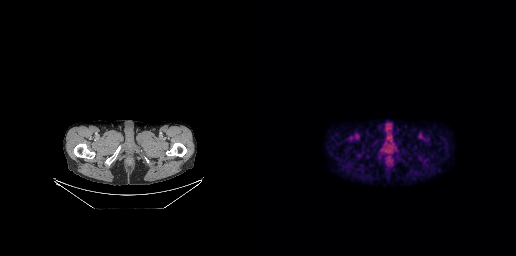
Coordinates are pixels of the whole 516×256 image, on the PET (right) panel. PSMA-avid tumor lesion bounding box (x0, y0)-(x1, y1): (385, 155)-(394, 163). Two-panel axial: CT | PSMA PET, 18F-PSMA tracer.